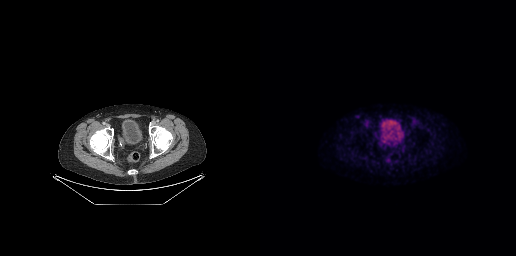
modality: PSMA PET/CT | tracer: 18F | view: axial | PET matrix: 256×256
This slice has no annotated PSMA-avid lesion.